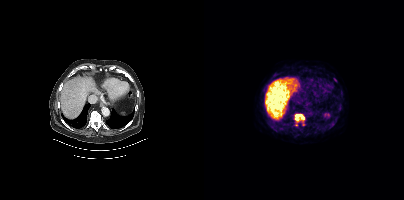
Findings: Coordinates are pixels of the whole 404×200 image, on the PET (right) panel. (showing 2 of 4 foci) PSMA-avid tumor lesion bounding box (x1, y1, x2, y2): x1=295 y1=114 x2=304 y2=121. Small PSMA-avid focus (2 to 4 PET voxels across) near (center x, center y): (334, 79).
Technique: Two-panel axial: CT | PSMA PET, 18F tracer. acquired on Siemens Biograph mCT Flow 20. slice 276 of 454. PET matrix 200×200, 4.1 mm in-plane voxel size.